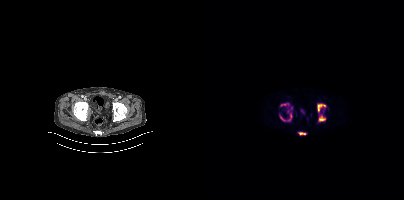
- Paired axial CT (left) and PSMA PET (right), [18F]PSMA-1007 tracer
- acquired on Siemens Biograph mCT Flow 20
- slice 72 of 387
Findings: Coordinates are pixels of the whole 404×200 image, on the PET (right) panel. (showing 6 of 7 foci) PSMA-avid tumor lesion bounding boxes (x1, y1, x2, y2): x1=317 y1=104 x2=326 y2=112; x1=319 y1=115 x2=325 y2=121; x1=280 y1=103 x2=289 y2=106; x1=298 y1=132 x2=306 y2=135; x1=287 y1=113 x2=292 y2=120; x1=280 y1=115 x2=285 y2=121.